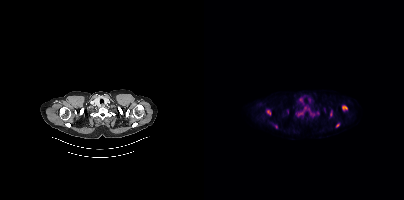
Technique: Two-panel axial: CT | PSMA PET, [18F]PSMA-1007 tracer. acquired on Siemens Biograph mCT Flow 20. slice 325 of 395.
Findings: Coordinates are pixels of the whole 404×200 image, on the PET (right) panel. PSMA-avid tumor lesion bounding boxes (x0,y0,x1,y1): [342,105,347,110] [267,110,270,115] [295,112,302,115] [336,123,339,127]. Small PSMA-avid foci (2 to 4 PET voxels across) near (center x, center y): (275, 126) (331, 111) (318, 113) (305, 107) (330, 114).